Left: CT. Right: PSMA PET, same axial level, [68Ga]Ga-PSMA-11 tracer.
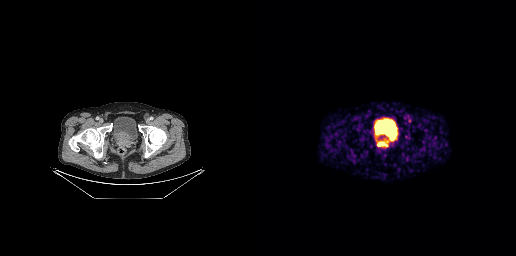
Coordinates are pixels of the whole 516×256 image, on the PET (right) panel. PSMA-avid tumor lesion bounding boxes:
| # | x0 | y0 | x1 | y1 |
|---|---|---|---|---|
| 1 | 377 | 141 | 387 | 146 |
Small PSMA-avid focus (2 to 4 PET voxels across) near (center x, center y): (387, 141).